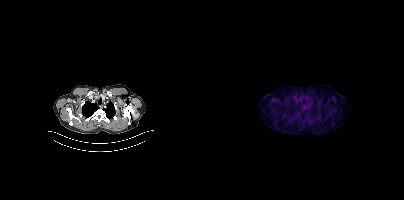
Technique: Left: CT. Right: PSMA PET, same axial level, 18F-PSMA tracer. acquired on Siemens Biograph mCT Flow 20. slice 350 of 429.
Findings: No PSMA-avid tumor lesions on this slice.